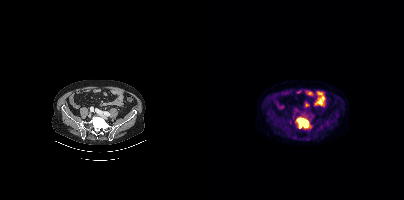
Coordinates are pixels of the whole 404×200 image, on the PET (right) panel. PSMA-avid tumor lesion bounding box (x0, y0)-(x1, y1): (296, 117)-(308, 128). Two-panel axial: CT | PSMA PET, [18F]PSMA-1007 tracer.